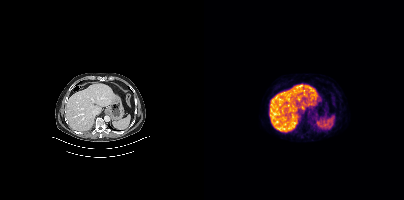
Negative for PSMA-avid disease on this slice. Paired axial CT (left) and PSMA PET (right), 68Ga tracer. Acquired on Siemens Biograph mCT Flow 20.